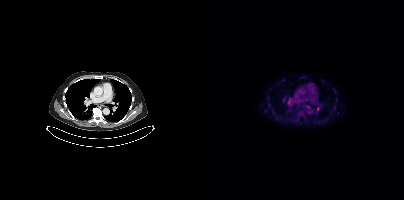
{"modality":"PSMA PET/CT","view":"axial","tracer":"18F","image_size":[404,200],"boxes_on":"pet_panel","coord_format":"x0,y0,x1,y1","lesion_bboxes":[[289,99,290,103]],"small_foci_centers":[[307,107],[318,108]]}